modality: PSMA PET/CT | tracer: 18F-PSMA | view: axial | PET matrix: 256×256
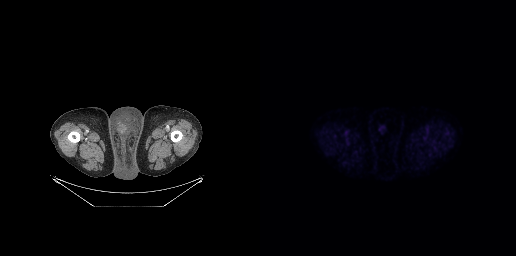
Negative for PSMA-avid disease on this slice.